- Paired axial CT (left) and PSMA PET (right), [68Ga]Ga-PSMA-11 tracer
- slice 41 of 195
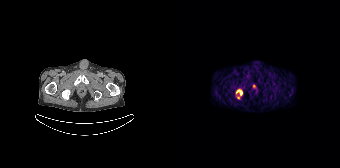
Findings: Coordinates are pixels of the whole 340×168 image, on the PET (right) panel. PSMA-avid tumor lesion bounding box (x1, y1, x2, y2): x1=236 y1=89 x2=242 y2=95. Small PSMA-avid focus (2 to 4 PET voxels across) near (center x, center y): (238, 97).